- Two-panel axial: CT | PSMA PET, [18F]PSMA-1007 tracer
- acquired on Siemens Biograph mCT Flow 20
- slice 146 of 454
- PET matrix 200×200, 4.1 mm in-plane voxel size
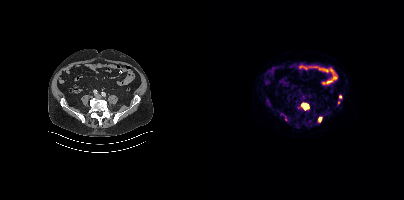
Findings: Coordinates are pixels of the whole 404×200 image, on the PET (right) panel. (showing 3 of 4 foci) PSMA-avid tumor lesion bounding box (x0, y0)-(x1, y1): (302, 103)-(308, 109). Small PSMA-avid foci (2 to 4 PET voxels across) near (center x, center y): (319, 119) / (340, 96).